Paired axial CT (left) and PSMA PET (right), [18F]PSMA-1007 tracer. Acquired on Siemens Biograph mCT Flow 20.
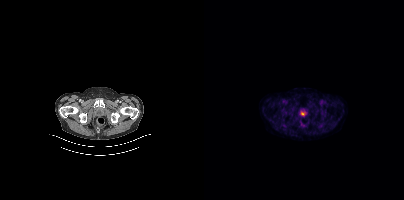
Negative for PSMA-avid disease on this slice.